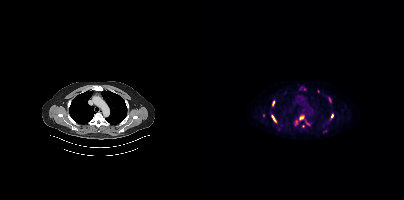
{"modality":"PSMA PET/CT","view":"axial","tracer":"[18F]PSMA-1007","image_size":[404,200],"boxes_on":"pet_panel","coord_format":"x0,y0,x1,y1","partial":true,"lesion_bboxes":[[299,115,304,120],[272,115,276,122],[331,114,333,118],[272,101,274,105]],"small_foci_centers":[[329,99]]}